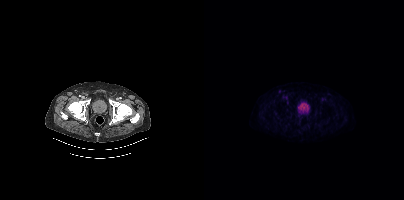
Findings: No tumor lesions annotated on this slice.
- Left: CT. Right: PSMA PET, same axial level, 18F tracer